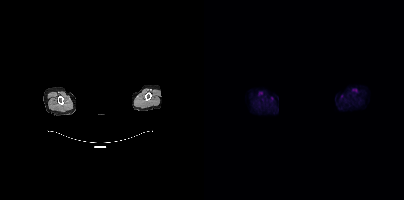
Two-panel axial: CT | PSMA PET, [18F]PSMA-1007 tracer. Slice position z = -168 mm. The head region is masked for de-identification. No tumor lesions annotated on this slice.